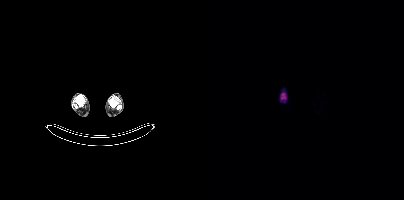
modality: PSMA PET/CT | tracer: 18F | view: axial
Coordinates are pixels of the whole 404×200 image, on the PET (right) panel. PSMA-avid tumor lesion bounding box (x0,y0,x1,y1): [281,93,285,98].